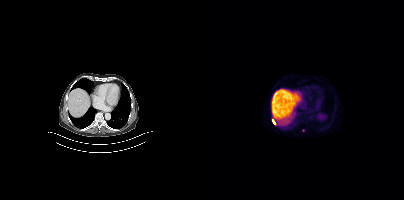
Technique: Left: CT. Right: PSMA PET, same axial level, 18F-PSMA tracer. slice 251 of 411.
Findings: Coordinates are pixels of the whole 404×200 image, on the PET (right) panel. PSMA-avid tumor lesion bounding box (x1, y1, x2, y2): x1=272 y1=120 x2=278 y2=125. Small PSMA-avid focus (2 to 4 PET voxels across) near (center x, center y): (303, 130).